Left: CT. Right: PSMA PET, same axial level, [68Ga]Ga-PSMA-11 tracer. Slice 20 of 195.
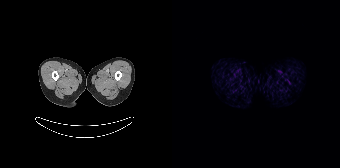
No PSMA-avid tumor lesions on this slice.